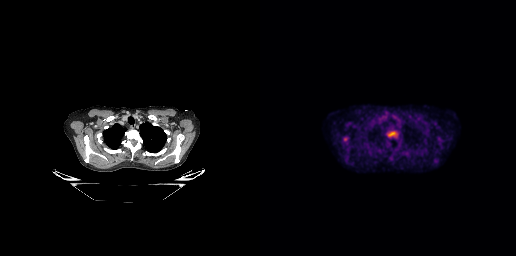
{"modality":"PSMA PET/CT","view":"axial","tracer":"18F-PSMA","image_size":[516,256],"boxes_on":"pet_panel","coord_format":"x0,y0,x1,y1","lesion_bboxes":[[387,131,398,137],[343,137,348,141]]}